Technique: Left: CT. Right: PSMA PET, same axial level, 68Ga tracer. acquired on Siemens Biograph mCT Flow 20. slice position z = -1002 mm. PET matrix 200×200, 4.1 mm in-plane voxel size.
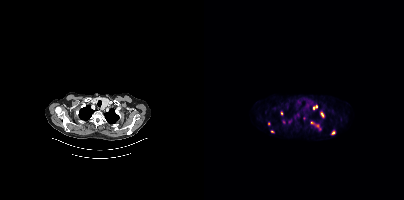
Findings: Coordinates are pixels of the whole 404×200 image, on the PET (right) panel. (showing 12 of 14 foci) PSMA-avid tumor lesion bounding boxes (x1, y1, x2, y2): x1=313 y1=123 x2=321 y2=130; x1=320 y1=113 x2=324 y2=117. Small PSMA-avid foci (2 to 4 PET voxels across) near (center x, center y): (332, 132); (269, 123); (272, 131); (313, 108); (281, 113); (291, 121); (283, 122); (316, 106); (297, 114); (311, 122).